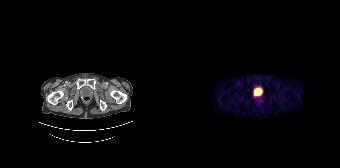
Left: CT. Right: PSMA PET, same axial level, 68Ga-PSMA tracer. Slice 35 of 195. This slice has no annotated PSMA-avid lesion.